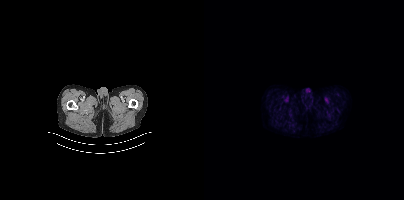
{"modality":"PSMA PET/CT","view":"axial","tracer":"[18F]PSMA-1007","image_size":[404,200],"boxes_on":"pet_panel","coord_format":"x0,y0,x1,y1","psma_avid_lesions":false}